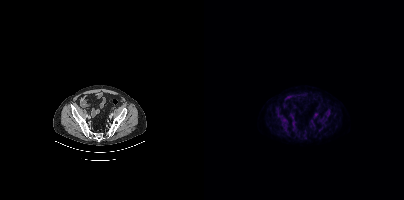
Technique: Left: CT. Right: PSMA PET, same axial level, 18F tracer.
Findings: Negative for PSMA-avid disease on this slice.